modality: PSMA PET/CT | tracer: 18F | view: axial | PET matrix: 256×256
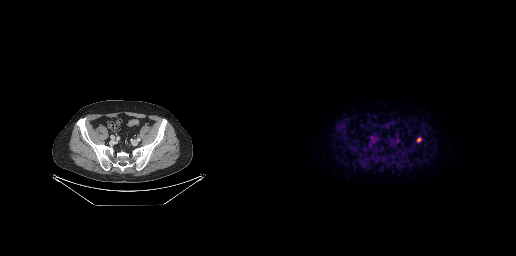
Coordinates are pixels of the whole 516×256 image, on the PET (right) panel. Small PSMA-avid focus (2 to 4 PET voxels across) near (center x, center y): (418, 139).